Two-panel axial: CT | PSMA PET, [18F]PSMA-1007 tracer. Slice position z = -774 mm. PET matrix 256×256, 2.7 mm in-plane voxel size.
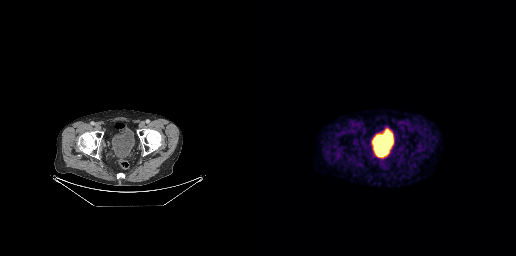
This slice has no annotated PSMA-avid lesion.